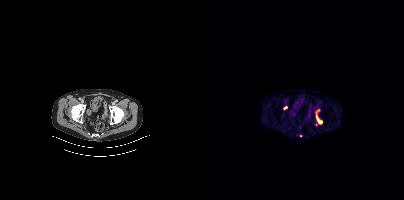
- Two-panel axial: CT | PSMA PET, 18F tracer
- acquired on Siemens Biograph mCT Flow 20
Findings: Coordinates are pixels of the whole 404×200 image, on the PET (right) panel. (showing 3 of 4 foci) PSMA-avid tumor lesion bounding box (x0,y0,x1,y1): [316,110,322,124]. Small PSMA-avid foci (2 to 4 PET voxels across) near (center x, center y): (285, 107) (300, 135).